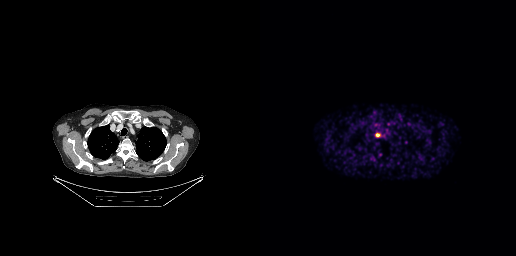
- Two-panel axial: CT | PSMA PET, 68Ga-PSMA tracer
- slice 140 of 189
Findings: Coordinates are pixels of the whole 516×256 image, on the PET (right) panel. Small PSMA-avid focus (2 to 4 PET voxels across) near (center x, center y): (377, 134).